- Left: CT. Right: PSMA PET, same axial level, [18F]PSMA-1007 tracer
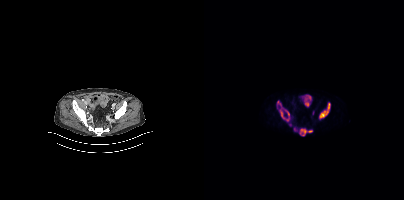
Findings: Coordinates are pixels of the whole 404×200 image, on the PET (right) panel. PSMA-avid tumor lesion bounding boxes (x0, y0)-(x1, y1): (319, 103)-(330, 118); (300, 128)-(312, 135); (280, 110)-(289, 121); (277, 101)-(281, 105).